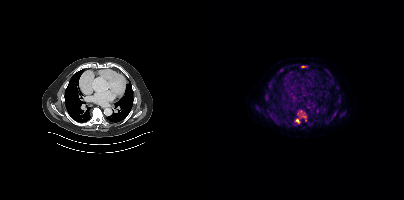
{"image_size":[404,200],"boxes_on":"pet_panel","coord_format":"x0,y0,x1,y1","lesion_bboxes":[[297,110,307,121],[331,112,336,118],[269,113,274,118],[292,119,299,124],[264,96,269,101],[337,98,340,104],[341,112,345,116],[326,120,330,123],[301,65,306,67],[278,70,282,73],[329,73,333,79]],"small_foci_centers":[[337,87]],"modality":"PSMA PET/CT","view":"axial","tracer":"[18F]PSMA-1007"}